modality: PSMA PET/CT | tracer: [68Ga]Ga-PSMA-11 | view: axial
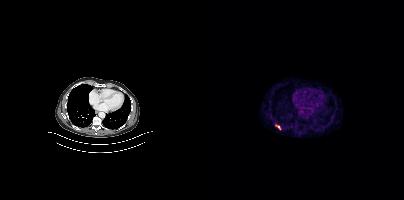
Coordinates are pixels of the whole 404×200 image, on the PET (right) panel. PSMA-avid tumor lesion bounding box (x1, y1, x2, y2): x1=276 y1=125 x2=280 y2=129.